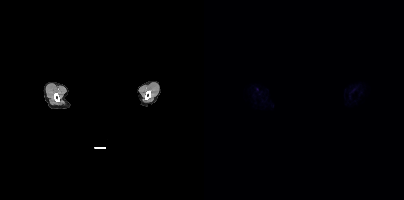
modality: PSMA PET/CT | tracer: [18F]PSMA-1007 | view: axial | PET matrix: 200×200 | de-identification: head region blacked out before release
Negative for PSMA-avid disease on this slice.